- Two-panel axial: CT | PSMA PET, [18F]PSMA-1007 tracer
- PET matrix 200×200, 4.1 mm in-plane voxel size
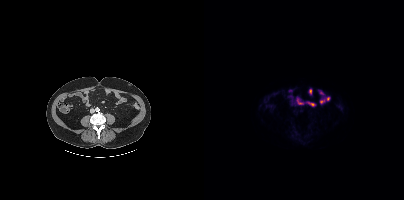
Findings: No tumor lesions annotated on this slice.